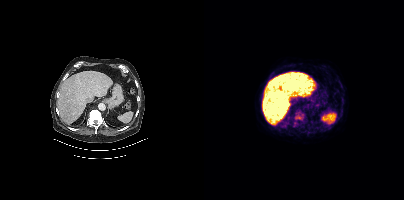
Left: CT. Right: PSMA PET, same axial level, 18F tracer. PET matrix 200×200, 4.1 mm in-plane voxel size. Only PSMA-avid lesion pieces thinner than 2 PET voxels on this slice (not listed).